Left: CT. Right: PSMA PET, same axial level, 68Ga-PSMA tracer. PET matrix 200×200, 4.1 mm in-plane voxel size.
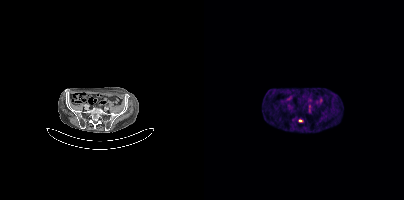
Coordinates are pixels of the whole 404×200 image, on the PET (right) panel. Small PSMA-avid focus (2 to 4 PET voxels across) near (center x, center y): (300, 120).